modality: PSMA PET/CT | tracer: 68Ga | view: axial | PET matrix: 200×200
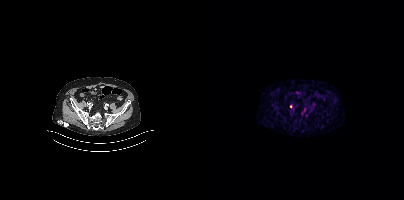
Only PSMA-avid lesion pieces thinner than 2 PET voxels on this slice (not listed).